Paired axial CT (left) and PSMA PET (right), 18F tracer. Acquired on Siemens Biograph mCT Flow 20. Slice position z = -1184 mm.
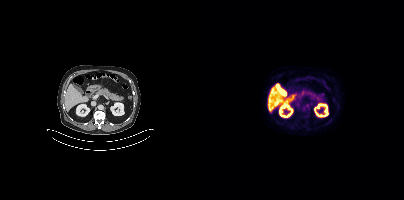
No tumor lesions annotated on this slice.